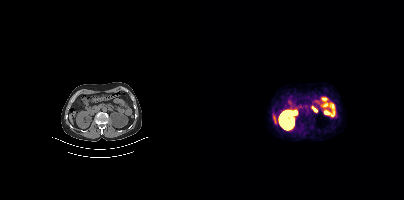
Technique: Two-panel axial: CT | PSMA PET, 68Ga tracer.
Findings: This slice has no annotated PSMA-avid lesion.